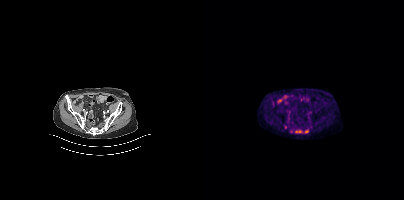
Coordinates are pixels of the whole 404×200 image, on the PET (right) panel. Small PSMA-avid focus (2 to 4 PET voxels across) near (center x, center y): (285, 127).
modality: PSMA PET/CT | tracer: 18F-PSMA | view: axial | PET matrix: 200×200